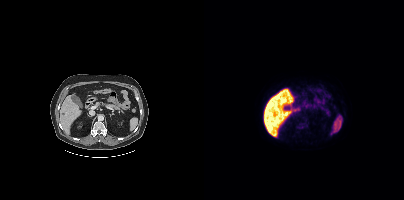
Technique: Paired axial CT (left) and PSMA PET (right), [18F]PSMA-1007 tracer. slice position z = -1162 mm.
Findings: This slice has no annotated PSMA-avid lesion.